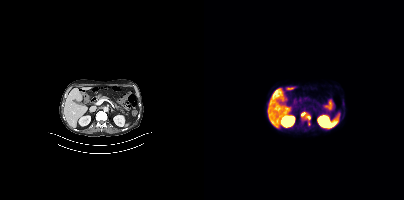
{"modality":"PSMA PET/CT","view":"axial","tracer":"[18F]PSMA-1007","image_size":[404,200],"boxes_on":"pet_panel","coord_format":"x0,y0,x1,y1","partial":true,"lesion_bboxes":[[301,112,310,120]],"small_foci_centers":[[343,113]]}